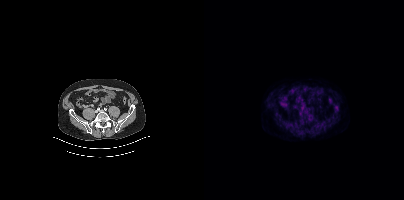
No tumor lesions annotated on this slice.